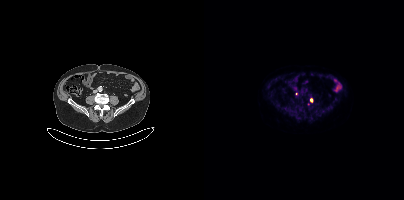
Coordinates are pixels of the whole 404×200 image, on the PET (right) panel. Small PSMA-avid focus (2 to 4 PET voxels across) near (center x, center y): (311, 100).
modality: PSMA PET/CT | tracer: [18F]PSMA-1007 | view: axial | PET matrix: 200×200